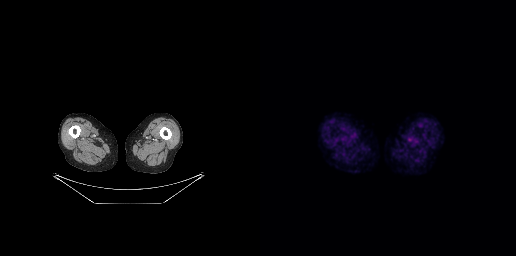
Paired axial CT (left) and PSMA PET (right), 18F-PSMA tracer. Slice position z = -1004 mm. No PSMA-avid tumor lesions on this slice.